Left: CT. Right: PSMA PET, same axial level, [18F]PSMA-1007 tracer. Acquired on Siemens Biograph mCT Flow 20.
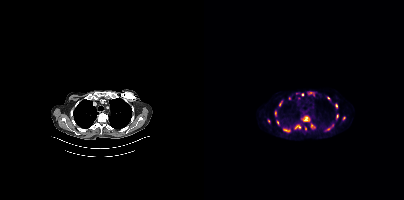
Coordinates are pixels of the whole 404×200 image, on the PET (right) panel. (showing 15 of 19 foci) PSMA-avid tumor lesion bounding boxes (x0, y0)-(x1, y1): (302, 116)-(309, 121) / (307, 91)-(314, 96) / (295, 125)-(300, 128) / (279, 102)-(282, 106) / (275, 111)-(276, 116) / (277, 120)-(279, 124). Small PSMA-avid foci (2 to 4 PET voxels across) near (center x, center y): (302, 94) / (336, 105) / (312, 125) / (269, 120) / (328, 98) / (284, 129) / (344, 118) / (328, 129) / (297, 93).